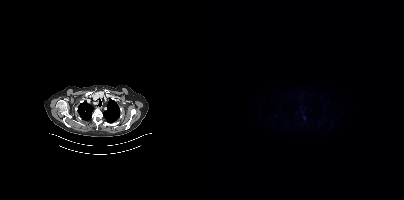
Coordinates are pixels of the whole 404×200 image, on the PET (right) panel. Small PSMA-avid focus (2 to 4 PET voxels across) near (center x, center y): (304, 118).